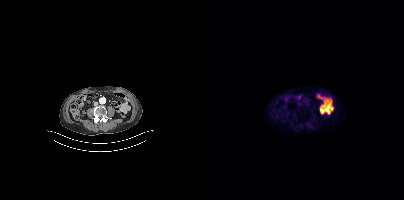
- Paired axial CT (left) and PSMA PET (right), [18F]PSMA-1007 tracer
Findings: Negative for PSMA-avid disease on this slice.